Technique: Left: CT. Right: PSMA PET, same axial level, 18F-PSMA tracer. slice position z = -342 mm.
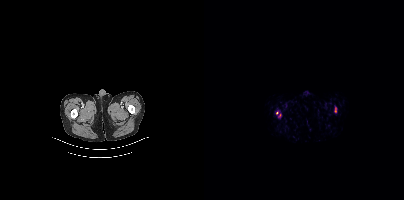
Findings: Coordinates are pixels of the whole 404×200 image, on the PET (right) panel. (showing 1 of 2 foci) Small PSMA-avid focus (2 to 4 PET voxels across) near (center x, center y): (276, 112).